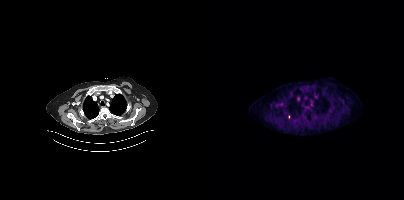
Left: CT. Right: PSMA PET, same axial level, 18F-PSMA tracer. Slice position z = 1336 mm. PET matrix 200×200, 4.1 mm in-plane voxel size. Only PSMA-avid lesion pieces thinner than 2 PET voxels on this slice (not listed).